Two-panel axial: CT | PSMA PET, [68Ga]Ga-PSMA-11 tracer. PET matrix 200×200, 4.1 mm in-plane voxel size.
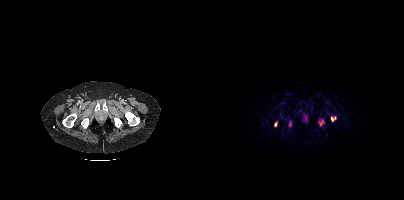
Coordinates are pixels of the whole 404×200 image, on the PET (right) panel. PSMA-avid tumor lesion bounding boxes (x0,y0,x1,y1): [318,119,324,125]; [331,117,335,121]; [274,122,277,126].